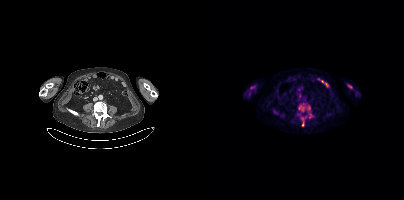
Findings: Coordinates are pixels of the whole 404×200 image, on the PET (right) panel. PSMA-avid tumor lesion bounding boxes (x0,y0,x1,y1): [298,103,310,111] [301,116,306,126] [309,113,312,118]. Small PSMA-avid foci (2 to 4 PET voxels across) near (center x, center y): (349, 86) (274, 111).
Technique: Paired axial CT (left) and PSMA PET (right), 18F tracer. acquired on Siemens Biograph mCT Flow 20.